modality: PSMA PET/CT | tracer: [18F]PSMA-1007 | view: axial | PET matrix: 200×200
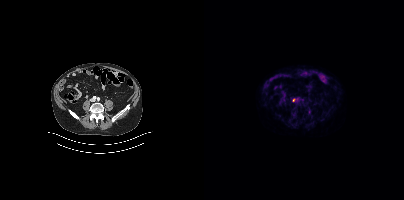
Coordinates are pixels of the whole 404×200 image, on the PET (right) panel. Small PSMA-avid focus (2 to 4 PET voxels across) near (center x, center y): (294, 100).